Two-panel axial: CT | PSMA PET, [18F]PSMA-1007 tracer. Slice 434 of 435. De-identified by setting a box covering the face to black before release.
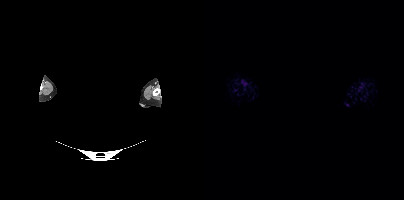
Negative for PSMA-avid disease on this slice.